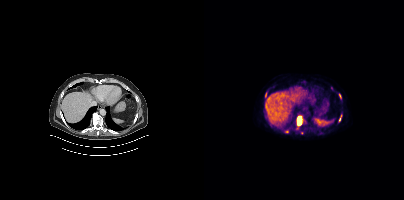
Coordinates are pixels of the whole 404×200 image, on the PET (right) panel. (showing 1 of 4 foci) PSMA-avid tumor lesion bounding box (x0,y0,x1,y1): [297,118,302,126].
modality: PSMA PET/CT | tracer: 18F | view: axial